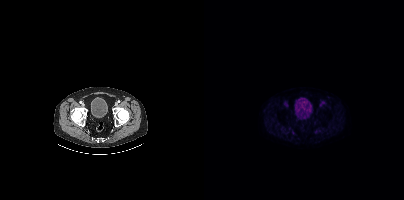
Negative for PSMA-avid disease on this slice. Paired axial CT (left) and PSMA PET (right), 18F-PSMA tracer. Acquired on Siemens Biograph mCT Flow 20. Slice position z = -974 mm. PET matrix 200×200, 4.1 mm in-plane voxel size.